De-identified by setting a box covering the face to black before release.
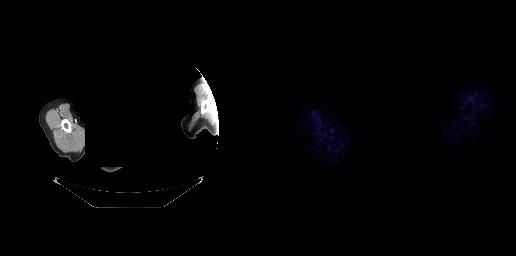
No tumor lesions annotated on this slice.